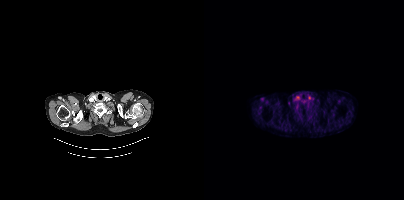
No tumor lesions annotated on this slice.